- Left: CT. Right: PSMA PET, same axial level, 68Ga tracer
- slice 68 of 438
- PET matrix 200×200, 4.1 mm in-plane voxel size
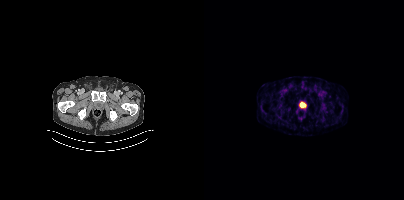
Findings: No tumor lesions annotated on this slice.